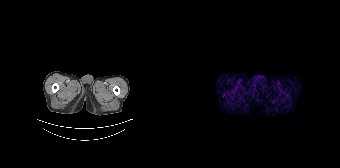
{"image_size":[340,168],"boxes_on":"pet_panel","coord_format":"x0,y0,x1,y1","psma_avid_lesions":false,"modality":"PSMA PET/CT","view":"axial","tracer":"68Ga"}